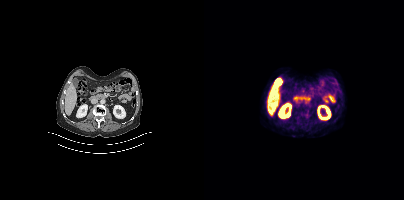
Paired axial CT (left) and PSMA PET (right), 18F-PSMA tracer. PET matrix 200×200, 4.1 mm in-plane voxel size. Negative for PSMA-avid disease on this slice.